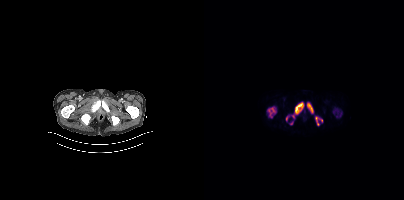
Coordinates are pixels of the whole 404×200 image, on the PET (right) panel. PSMA-avid tumor lesion bounding boxes (x0,y0,x1,y1): [295,102,303,114], [267,107,276,117], [307,103,313,113], [315,117,318,125]. Small PSMA-avid foci (2 to 4 PET voxels across) near (center x, center y): (286, 118), (293, 116), (321, 120), (291, 123).
modality: PSMA PET/CT | tracer: 18F | view: axial